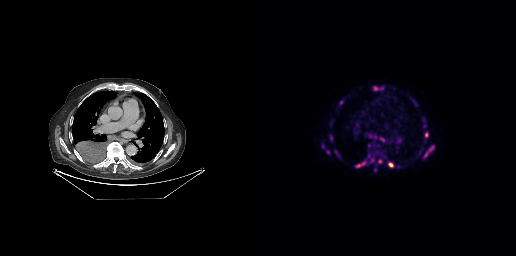
Coordinates are pixels of the whole 516×256 image, on the PET (right) panel. PSMA-avid tumor lesion bounding boxes (x0, y0)-(x1, y1): (388, 162)-(393, 167) / (356, 162)-(365, 167) / (425, 132)-(428, 137) / (330, 136)-(332, 140). Small PSMA-avid foci (2 to 4 PET voxels across) near (center x, center y): (328, 151) / (380, 161) / (336, 152) / (322, 146) / (430, 149) / (426, 154) / (375, 88) / (382, 139) / (341, 102).